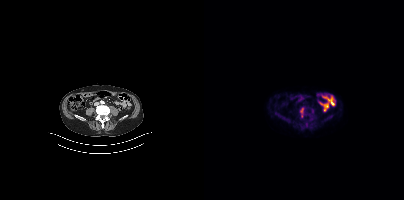
{"modality":"PSMA PET/CT","view":"axial","tracer":"18F-PSMA","image_size":[404,200],"boxes_on":"pet_panel","coord_format":"x0,y0,x1,y1","partial":true,"lesion_bboxes":[],"small_foci_centers":[[306,126],[302,109]]}